Paired axial CT (left) and PSMA PET (right), [18F]PSMA-1007 tracer. Slice position z = -406 mm.
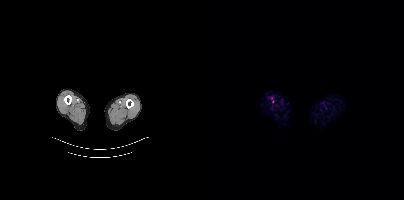
Only PSMA-avid lesion pieces thinner than 2 PET voxels on this slice (not listed).